- Two-panel axial: CT | PSMA PET, [18F]PSMA-1007 tracer
- slice position z = -1063 mm
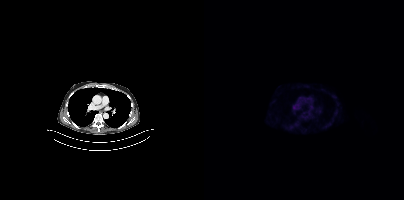
Findings: No tumor lesions annotated on this slice.